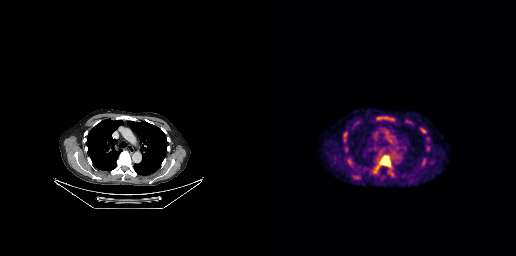
Coordinates are pixels of the whole 516×256 image, on the PET (right) panel. PSMA-avid tumor lesion bounding boxes (partial; 1 more focus not listed):
| # | x0 | y0 | x1 | y1 |
|---|---|---|---|---|
| 1 | 376 | 155 | 390 | 169 |
Left: CT. Right: PSMA PET, same axial level, [18F]PSMA-1007 tracer. Acquired on GE Discovery 690. Slice 201 of 263.